Two-panel axial: CT | PSMA PET, 68Ga tracer.
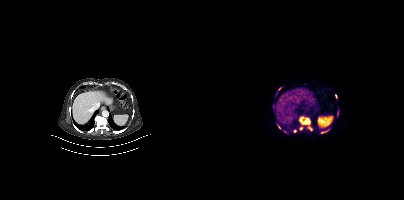
Coordinates are pixels of the whole 404×200 image, on the PET (right) panel. PSMA-avid tumor lesion bounding boxes (x0, y0)-(x1, y1): (299, 116)-(310, 124) | (307, 126)-(312, 130) | (321, 129)-(329, 133) | (299, 126)-(303, 130) | (337, 110)-(338, 116) | (277, 123)-(280, 129) | (335, 94)-(337, 98). Small PSMA-avid foci (2 to 4 PET voxels across) near (center x, center y): (295, 131) | (279, 88) | (276, 93).